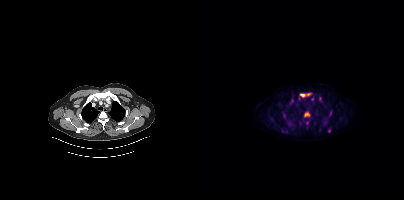
{"modality":"PSMA PET/CT","view":"axial","tracer":"18F-PSMA","image_size":[404,200],"boxes_on":"pet_panel","coord_format":"x0,y0,x1,y1","partial":true,"lesion_bboxes":[[300,93,311,97],[304,112,310,117],[281,129,285,132]],"small_foci_centers":[[307,122],[329,130],[320,98],[284,115],[329,115],[291,99]]}